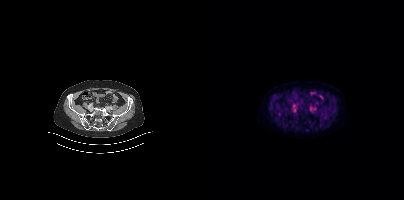
- Two-panel axial: CT | PSMA PET, 18F tracer
- slice position z = -680 mm
- PET matrix 200×200, 4.1 mm in-plane voxel size
Findings: No PSMA-avid tumor lesions on this slice.